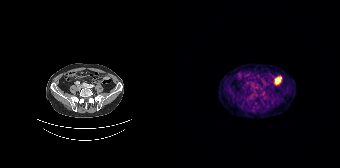
Negative for PSMA-avid disease on this slice. Paired axial CT (left) and PSMA PET (right), [68Ga]Ga-PSMA-11 tracer. PET matrix 168×168, 4.1 mm in-plane voxel size.